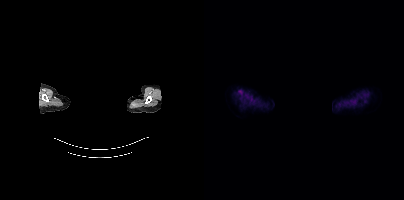
No tumor lesions annotated on this slice. A rectangular block over the head has been blanked out for de-identification. Left: CT. Right: PSMA PET, same axial level, 18F tracer. Acquired on Siemens Biograph mCT Flow 20. Slice 400 of 438.